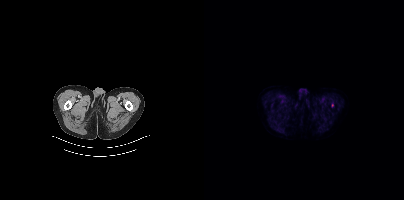
Findings: Negative for PSMA-avid disease on this slice.
Technique: Two-panel axial: CT | PSMA PET, 18F tracer. slice position z = -1012 mm.